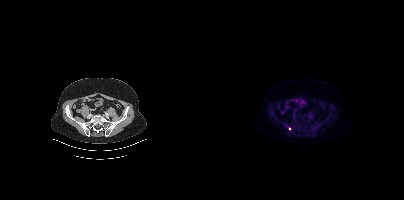
Coordinates are pixels of the whole 404×200 image, on the PET (right) panel. Small PSMA-avid focus (2 to 4 PET voxels across) near (center x, center y): (289, 128). Left: CT. Right: PSMA PET, same axial level, 18F-PSMA tracer. PET matrix 200×200, 4.1 mm in-plane voxel size.